Paired axial CT (left) and PSMA PET (right), [18F]PSMA-1007 tracer. Acquired on Siemens Biograph mCT Flow 20. Slice position z = -397 mm.
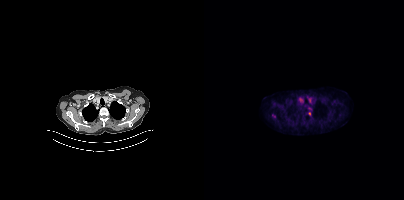
Coordinates are pixels of the whole 404×200 image, on the PET (right) panel. (showing 2 of 3 foci) Small PSMA-avid foci (2 to 4 PET voxels across) near (center x, center y): (273, 115); (309, 113).